- Left: CT. Right: PSMA PET, same axial level, 68Ga-PSMA tracer
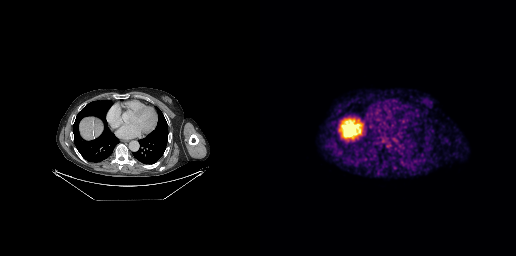
Findings: No tumor lesions annotated on this slice.